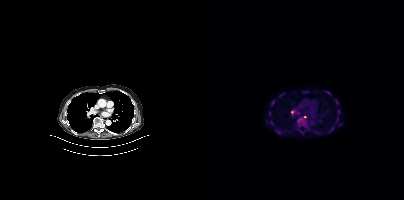
Paired axial CT (left) and PSMA PET (right), [18F]PSMA-1007 tracer. Slice 263 of 401. PET matrix 200×200, 4.1 mm in-plane voxel size.
Coordinates are pixels of the whole 404×200 image, on the PET (right) panel. PSMA-avid tumor lesion bounding boxes (partial; 1 more focus not listed):
| # | x0 | y0 | x1 | y1 |
|---|---|---|---|---|
| 1 | 335 | 99 | 338 | 104 |
| 2 | 291 | 110 | 293 | 114 |
| 3 | 338 | 110 | 340 | 114 |
| 4 | 327 | 92 | 331 | 94 |
Small PSMA-avid foci (2 to 4 PET voxels across) near (center x, center y): (337, 118); (272, 103); (271, 122); (269, 113).